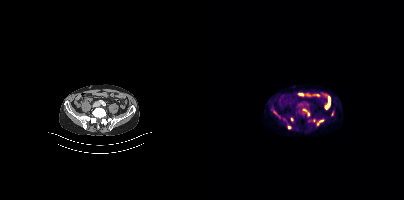
Coordinates are pixels of the whole 404×200 image, on the PET (right) panel. (showing 6 of 7 foci) PSMA-avid tumor lesion bounding box (x1, y1, x2, y2): x1=317 y1=120 x2=323 y2=125. Small PSMA-avid foci (2 to 4 PET voxels across) near (center x, center y): (289, 126); (304, 110); (308, 113); (332, 113); (291, 119).
modality: PSMA PET/CT | tracer: [18F]PSMA-1007 | view: axial